- Left: CT. Right: PSMA PET, same axial level, [18F]PSMA-1007 tracer
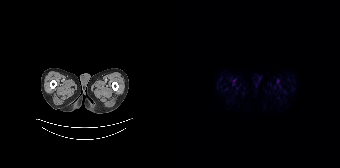
Findings: No PSMA-avid tumor lesions on this slice.